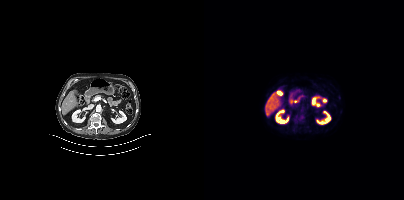
No PSMA-avid tumor lesions on this slice. Left: CT. Right: PSMA PET, same axial level, 18F tracer. Slice position z = -668 mm. PET matrix 200×200, 4.1 mm in-plane voxel size.